- Left: CT. Right: PSMA PET, same axial level, 18F-PSMA tracer
- acquired on Siemens Biograph 64-4R TruePoint
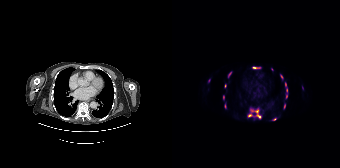
Findings: Coordinates are pixels of the whole 340×168 image, on the PET (right) panel. (showing 11 of 13 foci) PSMA-avid tumor lesion bounding boxes (x1, y1, x2, y2): x1=251 y1=109 x2=261 y2=118 | x1=252 y1=67 x2=260 y2=68 | x1=248 y1=114 x2=252 y2=116 | x1=228 y1=72 x2=231 y2=77. Small PSMA-avid foci (2 to 4 PET voxels across) near (center x, center y): (223, 97) | (285, 84) | (286, 96) | (225, 86) | (286, 90) | (281, 77) | (274, 119).